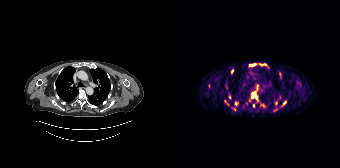
Findings: Coordinates are pixels of the whole 340×168 image, on the PET (right) panel. (showing 10 of 14 foci) PSMA-avid tumor lesion bounding boxes (x0,y0,x1,y1): [252,92,257,98] [264,63,269,68] [249,64,255,65] [229,95,231,99]. Small PSMA-avid foci (2 to 4 PET voxels across) near (center x, center y): (236, 103) (284, 102) (232, 71) (253, 105) (261, 64) (225, 100).
- Paired axial CT (left) and PSMA PET (right), 68Ga-PSMA tracer
- acquired on Siemens Biograph 64-4R TruePoint
- slice position z = -810 mm